- Left: CT. Right: PSMA PET, same axial level, 18F tracer
- acquired on GE Discovery 690
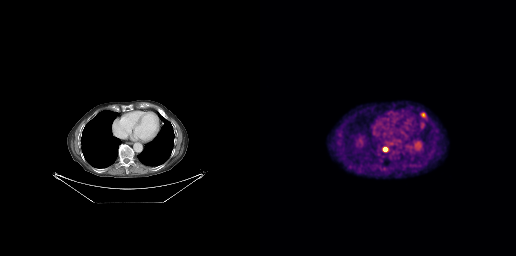
Findings: Coordinates are pixels of the whole 516×256 image, on the PET (right) panel. PSMA-avid tumor lesion bounding boxes (x0,y0,x1,y1): [420,112,426,118], [383,147,387,151].